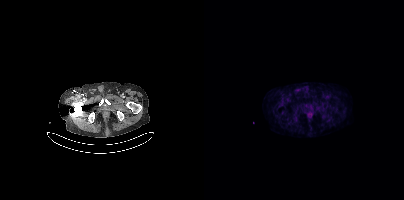
{"modality":"PSMA PET/CT","view":"axial","tracer":"18F","image_size":[404,200],"boxes_on":"pet_panel","coord_format":"x0,y0,x1,y1","psma_avid_lesions":false}